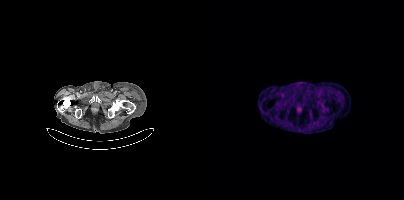
Left: CT. Right: PSMA PET, same axial level, 68Ga-PSMA tracer. Acquired on Siemens Biograph mCT Flow 20. Slice position z = -1082 mm. PET matrix 200×200, 4.1 mm in-plane voxel size. Coordinates are pixels of the whole 404×200 image, on the PET (right) panel. Small PSMA-avid focus (2 to 4 PET voxels across) near (center x, center y): (298, 108).